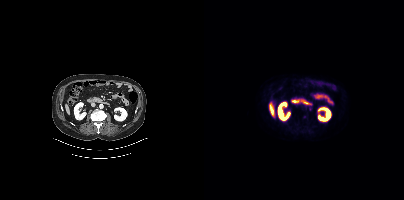
Left: CT. Right: PSMA PET, same axial level, 18F-PSMA tracer. Acquired on Siemens Biograph mCT Flow 20. No tumor lesions annotated on this slice.